modality: PSMA PET/CT | tracer: 68Ga | view: axial
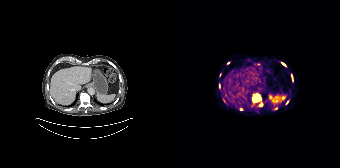
Coordinates are pixels of the whole 340×168 image, on the PET (right) panel. (showing 6 of 9 foci) PSMA-avid tumor lesion bounding boxes (x1, y1, x2, y2): x1=256 y1=94 x2=260 y2=101 / x1=291 y1=74 x2=292 y2=80 / x1=282 y1=62 x2=285 y2=66. Small PSMA-avid foci (2 to 4 PET voxels across) near (center x, center y): (241, 109) / (261, 104) / (287, 102).